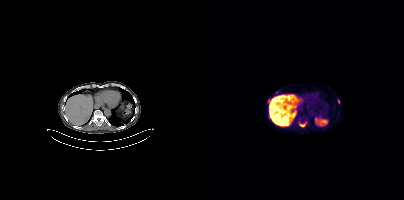
- Paired axial CT (left) and PSMA PET (right), [18F]PSMA-1007 tracer
- acquired on Siemens Biograph mCT Flow 20
- slice position z = -652 mm
- PET matrix 200×200, 4.1 mm in-plane voxel size
Findings: Coordinates are pixels of the whole 404×200 image, on the PET (right) panel. PSMA-avid tumor lesion bounding boxes (x0, y0)-(x1, y1): (299, 122)-(306, 126) | (275, 91)-(278, 95). Small PSMA-avid foci (2 to 4 PET voxels across) near (center x, center y): (268, 100) | (338, 101).